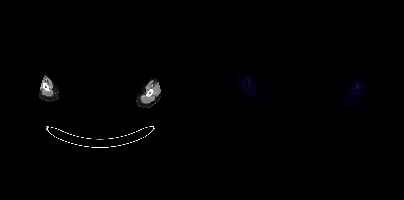
Two-panel axial: CT | PSMA PET, 18F-PSMA tracer. Slice position z = -877 mm. The face region was removed for patient privacy by blanking a rectangle over the head. This slice has no annotated PSMA-avid lesion.